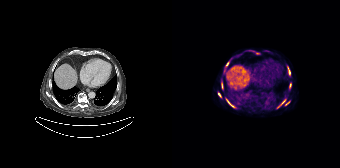
Findings: Coordinates are pixels of the whole 340×168 image, on the PET (right) panel. (showing 8 of 10 foci) PSMA-avid tumor lesion bounding boxes (x1, y1, x2, y2): x1=277 y1=101 x2=284 y2=108 / x1=287 y1=67 x2=290 y2=74 / x1=226 y1=99 x2=231 y2=105 / x1=218 y1=92 x2=221 y2=97 / x1=221 y1=83 x2=223 y2=88 / x1=226 y1=62 x2=228 y2=66. Small PSMA-avid foci (2 to 4 PET voxels across) near (center x, center y): (290, 85) / (234, 106).
- Two-panel axial: CT | PSMA PET, 18F tracer